Left: CT. Right: PSMA PET, same axial level, 18F-PSMA tracer. PET matrix 200×200, 4.1 mm in-plane voxel size.
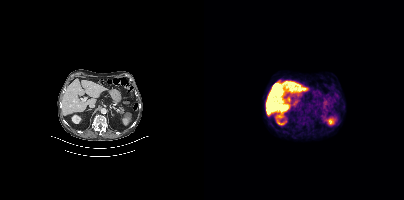
This slice has no annotated PSMA-avid lesion.